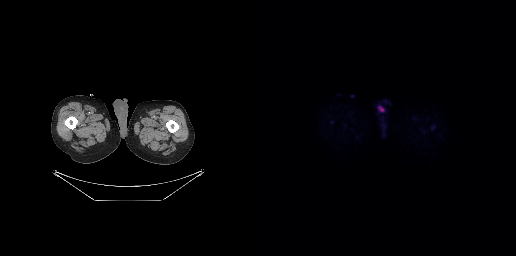
Technique: Two-panel axial: CT | PSMA PET, 18F-PSMA tracer. PET matrix 256×256, 2.7 mm in-plane voxel size.
Findings: No tumor lesions annotated on this slice.